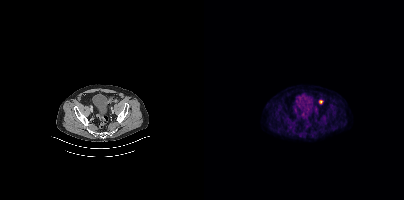
Coordinates are pixels of the whole 404×200 image, on the PET (right) panel. PSMA-avid tumor lesion bounding box (x0,y0,x1,y1): [319,100,323,103].